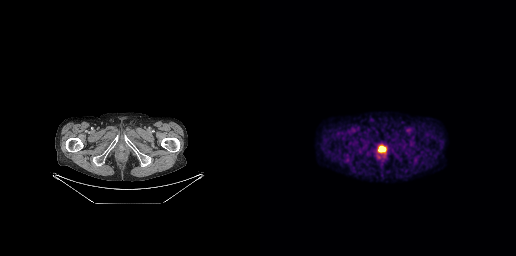
{"modality":"PSMA PET/CT","view":"axial","tracer":"18F","image_size":[516,256],"boxes_on":"pet_panel","coord_format":"x0,y0,x1,y1","lesion_bboxes":[[379,146,385,151]]}